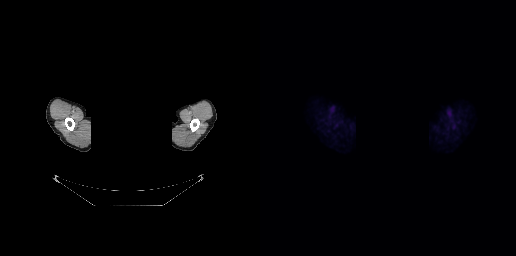
{"image_size":[516,256],"boxes_on":"pet_panel","coord_format":"x0,y0,x1,y1","psma_avid_lesions":false,"modality":"PSMA PET/CT","view":"axial","tracer":"18F","de-identification":"rectangular block over head set to black"}